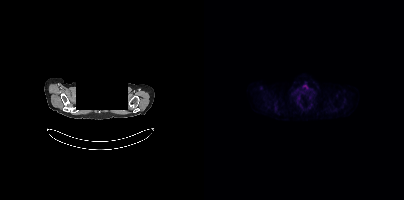
No PSMA-avid tumor lesions on this slice. Head region blanked for anonymization (face removed). Two-panel axial: CT | PSMA PET, [18F]PSMA-1007 tracer. Slice position z = 464 mm.